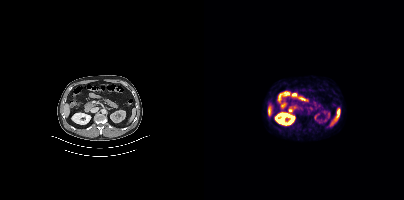
Paired axial CT (left) and PSMA PET (right), 18F-PSMA tracer. PET matrix 200×200, 4.1 mm in-plane voxel size. Negative for PSMA-avid disease on this slice.